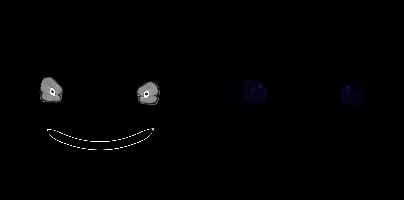
{"modality":"PSMA PET/CT","view":"axial","tracer":"[18F]PSMA-1007","image_size":[404,200],"boxes_on":"pet_panel","coord_format":"x0,y0,x1,y1","redaction":"rectangular block over head set to black","psma_avid_lesions":false}